modality: PSMA PET/CT | tracer: [18F]PSMA-1007 | view: axial | PET matrix: 256×256
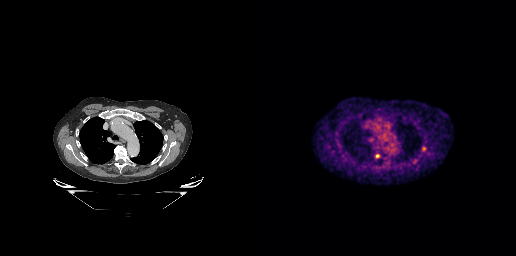
Coordinates are pixels of the whole 516×256 image, on the PET (right) panel. PSMA-avid tumor lesion bounding box (x0,y0,x1,y1): [375,154,380,158].